- Left: CT. Right: PSMA PET, same axial level, 18F tracer
- PET matrix 256×256, 2.7 mm in-plane voxel size
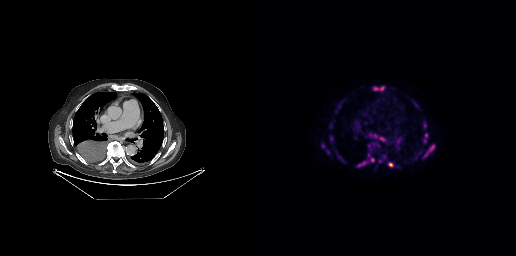
Findings: Coordinates are pixels of the whole 516×256 image, on the PET (right) panel. (showing 11 of 14 foci) PSMA-avid tumor lesion bounding box (x1, y1, x2, y2): x1=388 y1=163 x2=393 y2=166. Small PSMA-avid foci (2 to 4 PET voxels across) near (center x, center y): (372, 159) / (426, 135) / (382, 139) / (431, 147) / (382, 88) / (323, 146) / (331, 138) / (375, 88) / (327, 151) / (363, 163).